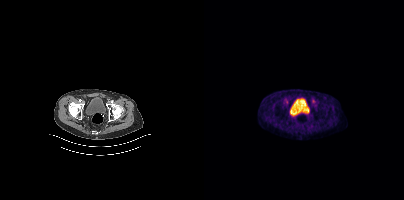
This slice has no annotated PSMA-avid lesion. Paired axial CT (left) and PSMA PET (right), 18F-PSMA tracer. PET matrix 200×200, 4.1 mm in-plane voxel size.